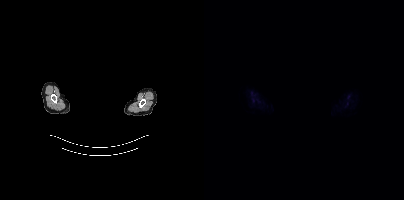
Findings: Negative for PSMA-avid disease on this slice.
Technique: Paired axial CT (left) and PSMA PET (right), [18F]PSMA-1007 tracer. slice 389 of 423. PET matrix 200×200, 4.1 mm in-plane voxel size.
Note: Head region blanked for anonymization (face removed).